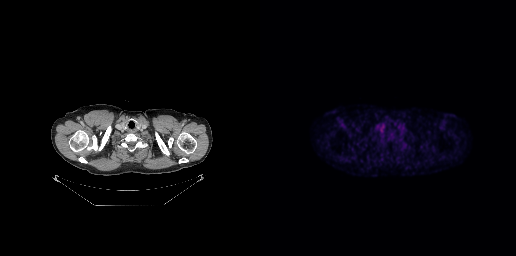
{"modality":"PSMA PET/CT","view":"axial","tracer":"18F-PSMA","image_size":[516,256],"boxes_on":"pet_panel","coord_format":"x0,y0,x1,y1","psma_avid_lesions":false}